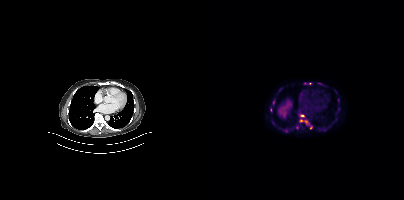
Coordinates are pixels of the whole 404×200 image, on the PET (right) panel. PSMA-avid tumor lesion bounding boxes (partial; 5 more foci not listed):
| # | x0 | y0 | x1 | y1 |
|---|---|---|---|---|
| 1 | 300 | 119 | 309 | 125 |
Small PSMA-avid foci (2 to 4 PET voxels across) near (center x, center y): (302, 116); (274, 101); (285, 130); (310, 83); (310, 127).
Left: CT. Right: PSMA PET, same axial level, 18F-PSMA tracer. PET matrix 200×200, 4.1 mm in-plane voxel size.